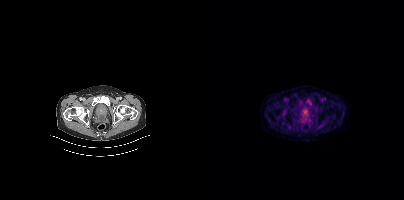
Two-panel axial: CT | PSMA PET, [18F]PSMA-1007 tracer. PET matrix 200×200, 4.1 mm in-plane voxel size. Coordinates are pixels of the whole 404×200 image, on the PET (right) panel. PSMA-avid tumor lesion bounding box (x0, y0)-(x1, y1): (303, 110)-(307, 114).